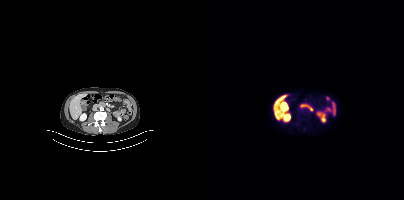
Technique: Two-panel axial: CT | PSMA PET, [18F]PSMA-1007 tracer. acquired on Siemens Biograph mCT Flow 20. slice position z = -662 mm.
Findings: No PSMA-avid tumor lesions on this slice.